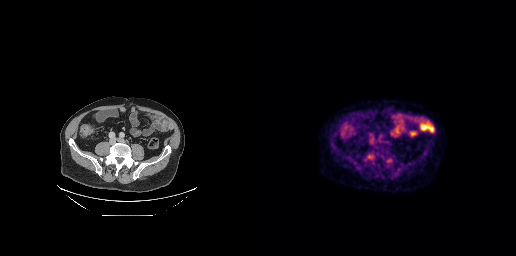
- Left: CT. Right: PSMA PET, same axial level, [18F]PSMA-1007 tracer
Findings: Coordinates are pixels of the whole 516×256 image, on the PET (right) panel. PSMA-avid tumor lesion bounding boxes (x0, y0)-(x1, y1): (386, 158)-(392, 162) | (368, 155)-(372, 159).